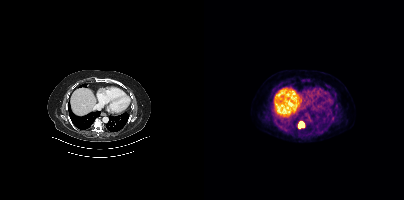
Coordinates are pixels of the whole 404×200 image, on the PET (right) panel. PSMA-avid tumor lesion bounding box (x0, y0)-(x1, y1): (298, 121)-(304, 127).